- Paired axial CT (left) and PSMA PET (right), 18F tracer
- acquired on GE Discovery 690
- slice 190 of 263
- PET matrix 256×256, 2.7 mm in-plane voxel size
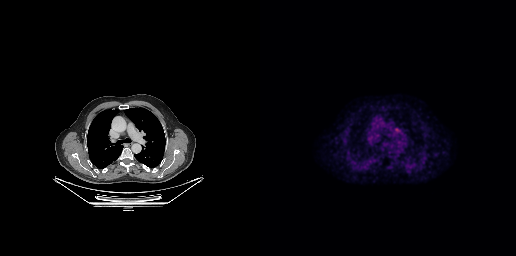
Findings: Coordinates are pixels of the whole 516×256 image, on the PET (right) panel. PSMA-avid tumor lesion bounding boxes (x1, y1, x2, y2): x1=394 y1=127 x2=400 y2=133 / x1=368 y1=136 x2=373 y2=142.